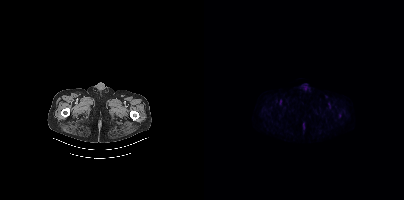
This slice has no annotated PSMA-avid lesion.